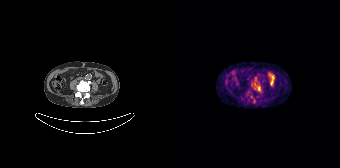
Left: CT. Right: PSMA PET, same axial level, [68Ga]Ga-PSMA-11 tracer.
Coordinates are pixels of the whole 340×168 image, on the PET (right) panel. PSMA-avid tumor lesion bounding boxes (partial; 2 more foci not listed):
| # | x0 | y0 | x1 | y1 |
|---|---|---|---|---|
| 1 | 257 | 86 | 261 | 92 |
Small PSMA-avid focus (2 to 4 PET voxels across) near (center x, center y): (254, 100).